modality: PSMA PET/CT | tracer: [18F]PSMA-1007 | view: axial | PET matrix: 200×200
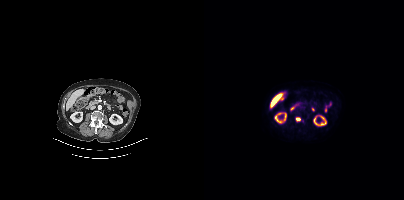
Coordinates are pixels of the whole 404×200 image, on the PET (right) panel. PSMA-avid tumor lesion bounding box (x1, y1, x2, y2): x1=295 y1=117 x2=300 y2=121.